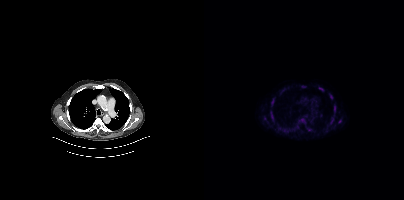
Findings: Coordinates are pixels of the whole 404×200 image, on the PET (right) panel. (showing 10 of 17 foci) PSMA-avid tumor lesion bounding boxes (x0, y0)-(x1, y1): (270, 111)-(273, 120) | (330, 117)-(333, 124) | (301, 118)-(305, 122) | (334, 106)-(335, 112) | (319, 87)-(323, 90) | (271, 99)-(273, 105) | (338, 119)-(341, 123). Small PSMA-avid foci (2 to 4 PET voxels across) near (center x, center y): (331, 96) | (309, 129) | (264, 118).
- Left: CT. Right: PSMA PET, same axial level, 18F-PSMA tracer
- slice position z = -372 mm
- PET matrix 200×200, 4.1 mm in-plane voxel size